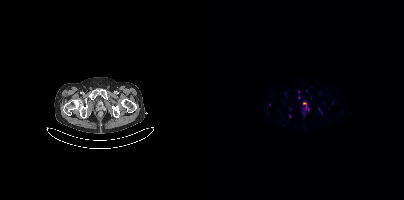
modality: PSMA PET/CT | tracer: [68Ga]Ga-PSMA-11 | view: axial
Coordinates are pixels of the whole 404×200 image, on the PET (right) panel. (showing 2 of 4 foci) Small PSMA-avid foci (2 to 4 PET voxels across) near (center x, center y): (304, 103) / (306, 107).